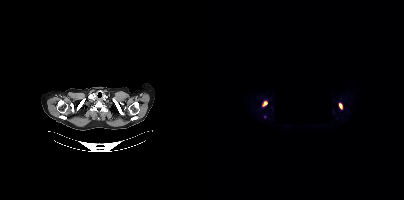
Findings: Coordinates are pixels of the whole 404×200 image, on the PET (right) panel. PSMA-avid tumor lesion bounding boxes (x1, y1, x2, y2): x1=262 y1=101 x2=267 y2=106; x1=339 y1=103 x2=342 y2=109.
Technique: Paired axial CT (left) and PSMA PET (right), [18F]PSMA-1007 tracer. acquired on Siemens Biograph mCT Flow 20. PET matrix 200×200, 4.1 mm in-plane voxel size.
Note: Some pixels were blanked for anonymization.